Technique: Left: CT. Right: PSMA PET, same axial level, 18F tracer. acquired on Siemens Biograph mCT Flow 20. slice 104 of 419.
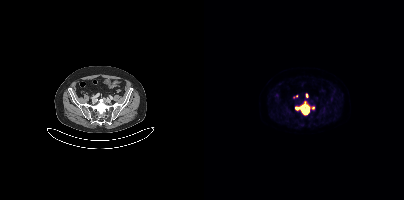
Findings: Coordinates are pixels of the whole 404×200 image, on the PET (right) panel. (showing 3 of 4 foci) PSMA-avid tumor lesion bounding box (x0, y0)-(x1, y1): (302, 106)-(309, 114). Small PSMA-avid foci (2 to 4 PET voxels across) near (center x, center y): (306, 95); (296, 108).